- Left: CT. Right: PSMA PET, same axial level, 18F-PSMA tracer
- PET matrix 200×200, 4.1 mm in-plane voxel size
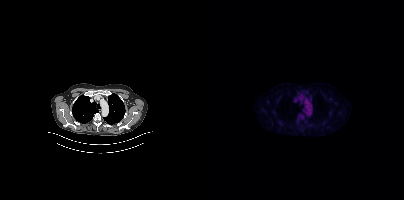
Findings: No tumor lesions annotated on this slice.